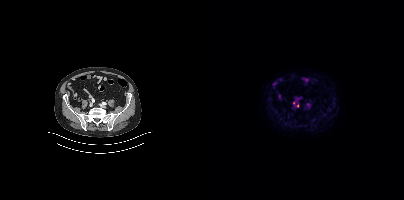
modality: PSMA PET/CT | tracer: [18F]PSMA-1007 | view: axial
Coordinates are pixels of the whole 404×200 image, on the PET (right) panel. Small PSMA-avid foci (2 to 4 PET voxels across) near (center x, center y): (297, 105); (293, 102).